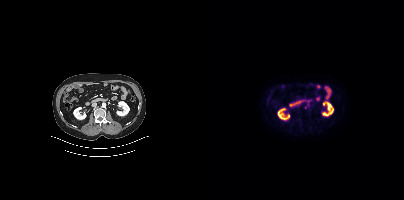
{"image_size":[404,200],"boxes_on":"pet_panel","coord_format":"x0,y0,x1,y1","partial":true,"lesion_bboxes":[],"modality":"PSMA PET/CT","view":"axial","tracer":"18F-PSMA"}